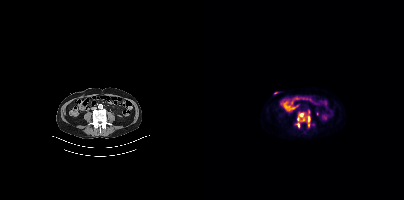
Coordinates are pixels of the whole 404×200 image, on the PET (right) panel. PSMA-avid tumor lesion bounding boxes:
| # | x0 | y0 | x1 | y1 |
|---|---|---|---|---|
| 1 | 296 | 113 | 305 | 127 |
| 2 | 307 | 116 | 310 | 126 |
Left: CT. Right: PSMA PET, same axial level, [18F]PSMA-1007 tracer. PET matrix 200×200, 4.1 mm in-plane voxel size.